- the head region is masked for de-identification
- Paired axial CT (left) and PSMA PET (right), 18F-PSMA tracer
- acquired on Siemens Biograph mCT Flow 20
- slice position z = -794 mm
- PET matrix 200×200, 4.1 mm in-plane voxel size
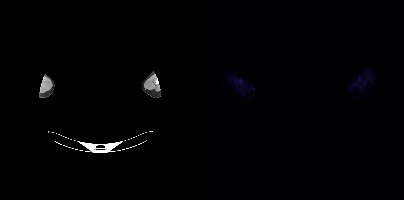
Findings: Negative for PSMA-avid disease on this slice.